modality: PSMA PET/CT | tracer: 18F | view: axial
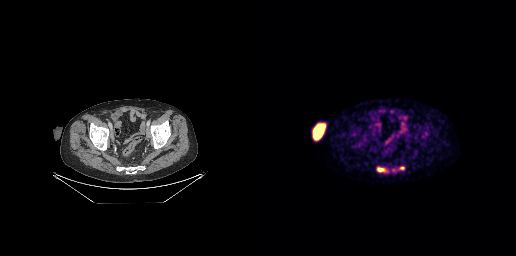
Coordinates are pixels of the whole 516×256 image, on the PET (right) panel. (showing 2 of 3 foci) PSMA-avid tumor lesion bounding boxes (x0,y0,x1,y1): [377,167,386,172] [400,166,404,169].